Paired axial CT (left) and PSMA PET (right), 18F-PSMA tracer. Slice 6 of 403.
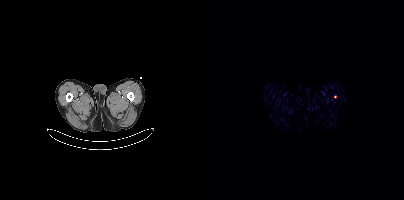
Coordinates are pixels of the whole 404×200 image, on the PET (right) panel. Small PSMA-avid focus (2 to 4 PET voxels across) near (center x, center y): (334, 96).